Left: CT. Right: PSMA PET, same axial level, [18F]PSMA-1007 tracer. PET matrix 200×200, 4.1 mm in-plane voxel size.
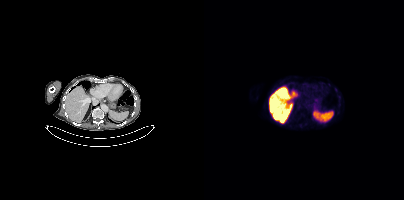
This slice has no annotated PSMA-avid lesion.